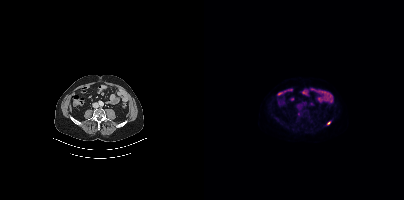
- Two-panel axial: CT | PSMA PET, 18F tracer
- slice position z = -1346 mm
Findings: Coordinates are pixels of the whole 404×200 image, on the PET (right) panel. Small PSMA-avid foci (2 to 4 PET voxels across) near (center x, center y): (328, 122) | (298, 113).